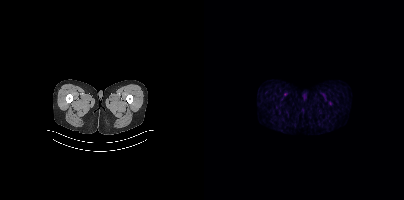
Findings: This slice has no annotated PSMA-avid lesion.
Technique: Left: CT. Right: PSMA PET, same axial level, 18F tracer. PET matrix 200×200, 4.1 mm in-plane voxel size.